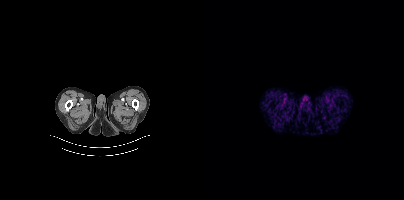
{"modality":"PSMA PET/CT","view":"axial","tracer":"68Ga","image_size":[404,200],"boxes_on":"pet_panel","coord_format":"x0,y0,x1,y1","psma_avid_lesions":false}